modality: PSMA PET/CT | tracer: 18F | view: axial | PET matrix: 200×200
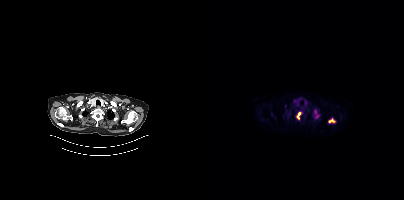
Coordinates are pixels of the whole 404×200 image, on the PET (right) panel. PSMA-avid tumor lesion bounding boxes (x0,y0,x1,y1): [328,118,335,122], [297,112,300,119]. Small PSMA-avid foci (2 to 4 PET voxels across) near (center x, center y): (315, 111), (285, 106), (317, 116).